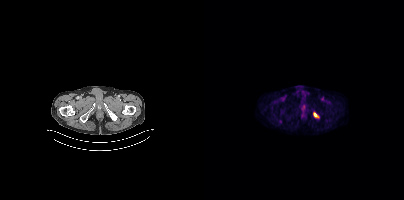
{"modality":"PSMA PET/CT","view":"axial","tracer":"18F","image_size":[404,200],"boxes_on":"pet_panel","coord_format":"x0,y0,x1,y1","lesion_bboxes":[],"small_foci_centers":[[315,114]]}